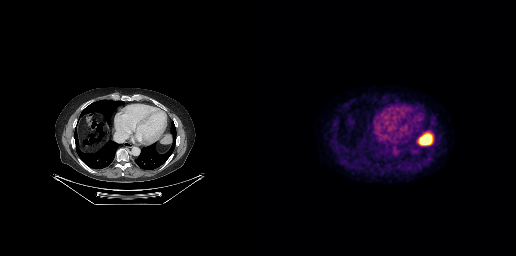
{"modality":"PSMA PET/CT","view":"axial","tracer":"[18F]PSMA-1007","image_size":[516,256],"boxes_on":"pet_panel","coord_format":"x0,y0,x1,y1","psma_avid_lesions":false}